Left: CT. Right: PSMA PET, same axial level, [18F]PSMA-1007 tracer. PET matrix 200×200, 4.1 mm in-plane voxel size.
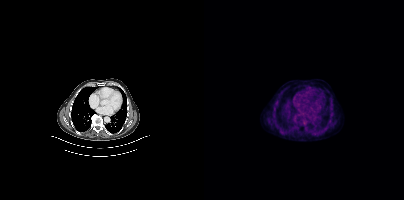
Negative for PSMA-avid disease on this slice.